modality: PSMA PET/CT | tracer: 18F | view: axial | PET matrix: 256×256
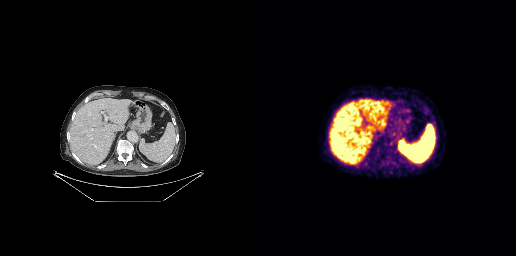
This slice has no annotated PSMA-avid lesion.